Technique: Left: CT. Right: PSMA PET, same axial level, 18F tracer.
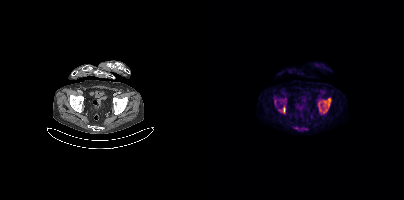
Findings: Coordinates are pixels of the whole 404×200 image, on the PET (right) panel. (showing 9 of 11 foci) PSMA-avid tumor lesion bounding boxes (x1, y1, x2, y2): x1=323 y1=98 x2=330 y2=107 | x1=283 y1=107 x2=285 y2=113 | x1=319 y1=102 x2=321 y2=111 | x1=274 y1=100 x2=276 y2=104. Small PSMA-avid foci (2 to 4 PET voxels across) near (center x, center y): (326, 110) | (296, 127) | (285, 98) | (324, 105) | (323, 111).